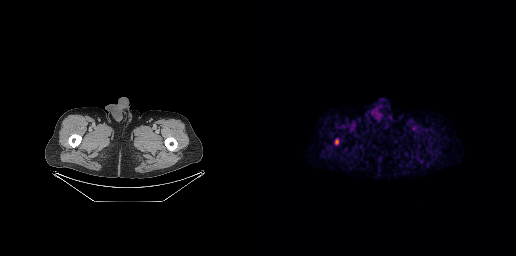
{"modality":"PSMA PET/CT","view":"axial","tracer":"18F-PSMA","image_size":[516,256],"boxes_on":"pet_panel","coord_format":"x0,y0,x1,y1","partial":true,"lesion_bboxes":[]}